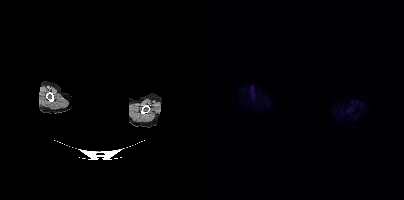
Findings: Negative for PSMA-avid disease on this slice.
Technique: Two-panel axial: CT | PSMA PET, [18F]PSMA-1007 tracer.
Note: An anonymization step blacked out a rectangle over the head in this scan.